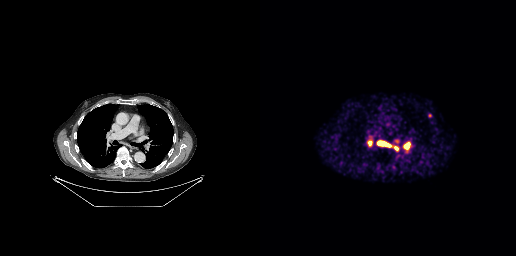
Coordinates are pixels of the whole 516×256 image, on the PET (right) panel. PSMA-avid tumor lesion bounding boxes (x0,y0,x1,y1): [377,141,390,147] [404,142,410,149] [367,140,372,146]. Small PSMA-avid foci (2 to 4 PET voxels across) near (center x, center y): (429, 115) (396, 148).